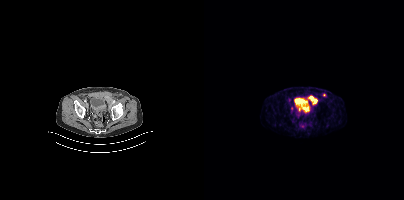
Left: CT. Right: PSMA PET, same axial level, 68Ga-PSMA tracer. Slice 75 of 373.
Coordinates are pixels of the whole 404×200 image, on the PET (right) panel. PSMA-avid tumor lesion bounding boxes (partial; 2 more foci not listed):
| # | x0 | y0 | x1 | y1 |
|---|---|---|---|---|
| 1 | 310 | 96 | 316 | 104 |
| 2 | 305 | 107 | 309 | 111 |
Small PSMA-avid focus (2 to 4 PET voxels across) near (center x, center y): (299, 110).